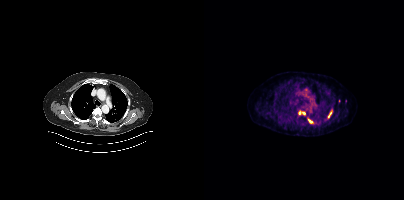
Coordinates are pixels of the whole 404×200 image, on the PET (right) panel. (showing 4 of 5 foci) PSMA-avid tumor lesion bounding boxes (x1, y1, x2, y2): x1=298 y1=110 x2=305 y2=115; x1=327 y1=109 x2=332 y2=118; x1=308 y1=118 x2=313 y2=123. Small PSMA-avid focus (2 to 4 PET voxels across) near (center x, center y): (339, 101).